Two-panel axial: CT | PSMA PET, 18F tracer. Slice 260 of 405.
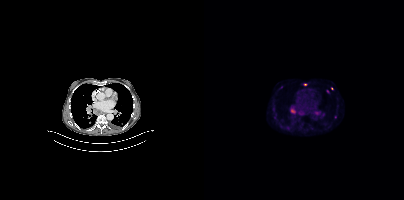
Coordinates are pixels of the whole 404×200 image, on the PET (right) panel. (showing 7 of 9 foci) PSMA-avid tumor lesion bounding boxes (x1, y1, x2, y2): x1=314 y1=111 x2=320 y2=115; x1=290 y1=108 x2=295 y2=113; x1=299 y1=111 x2=303 y2=114. Small PSMA-avid foci (2 to 4 PET voxels across) near (center x, center y): (327, 91); (281, 87); (305, 84); (331, 88).